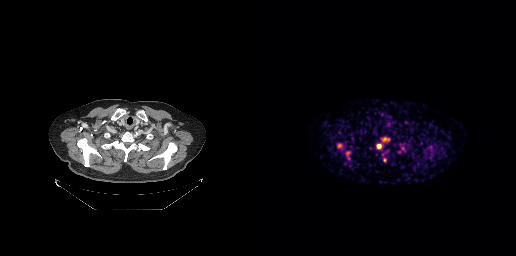
Coordinates are pixels of the whole 516×256 image, on the PET (right) panel. PSMA-avid tumor lesion bounding boxes (x0, y0)-(x1, y1): (376, 143)-(382, 149) / (381, 137)-(389, 141) / (345, 151)-(350, 159) / (337, 143)-(342, 148). Small PSMA-avid foci (2 to 4 PET voxels across) near (center x, center y): (384, 159) / (402, 148).